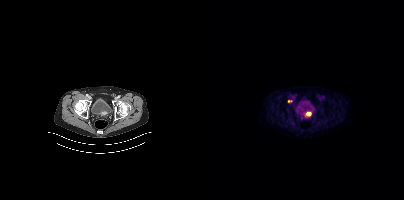
- Paired axial CT (left) and PSMA PET (right), 18F-PSMA tracer
- acquired on Siemens Biograph mCT Flow 20
- slice 71 of 423
Findings: Coordinates are pixels of the whole 404×200 image, on the PET (right) panel. PSMA-avid tumor lesion bounding box (x1, y1, x2, y2): x1=306 y1=112 x2=310 y2=115. Small PSMA-avid focus (2 to 4 PET voxels across) near (center x, center y): (289, 101).